- Left: CT. Right: PSMA PET, same axial level, 18F-PSMA tracer
- PET matrix 200×200, 4.1 mm in-plane voxel size
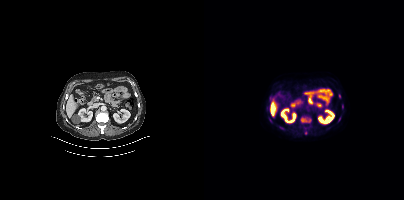
Findings: Coordinates are pixels of the whole 404×200 image, on the PET (right) panel. PSMA-avid tumor lesion bounding boxes (x0, y0)-(x1, y1): (301, 117)-(311, 122) / (279, 126)-(283, 129). Small PSMA-avid foci (2 to 4 PET voxels across) near (center x, center y): (270, 119) / (342, 107) / (305, 133) / (339, 96) / (338, 120).